Left: CT. Right: PSMA PET, same axial level, 68Ga-PSMA tracer. Acquired on GE Discovery 690. Slice position z = -708 mm. PET matrix 256×256, 2.7 mm in-plane voxel size.
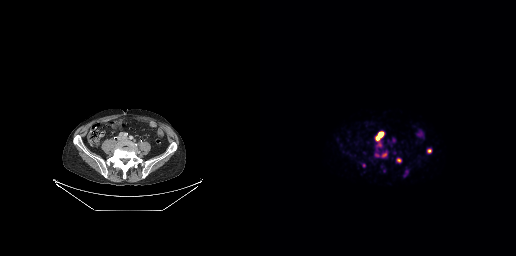
Coordinates are pixels of the whole 516×256 image, on the PET (right) panel. PSMA-avid tumor lesion bounding boxes (x1, y1, x2, y2): x1=376 y1=132 x2=383 y2=139 | x1=427 y1=149 x2=431 y2=152. Small PSMA-avid foci (2 to 4 PET voxels across) near (center x, center y): (398, 160) | (384, 155).